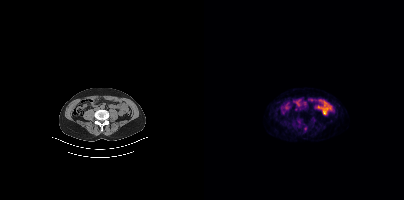
- Paired axial CT (left) and PSMA PET (right), 68Ga-PSMA tracer
- PET matrix 200×200, 4.1 mm in-plane voxel size
Findings: Only PSMA-avid lesion pieces thinner than 2 PET voxels on this slice (not listed).